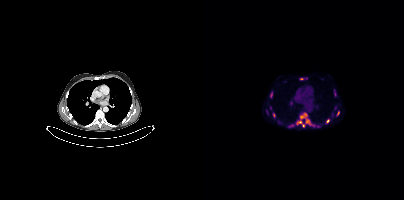
- Two-panel axial: CT | PSMA PET, [18F]PSMA-1007 tracer
- PET matrix 200×200, 4.1 mm in-plane voxel size
Findings: Coordinates are pixels of the whole 404×200 image, on the PET (right) panel. (showing 9 of 12 foci) PSMA-avid tumor lesion bounding boxes (x0,y0,x1,y1): [296,113,310,127] [326,119,329,123] [270,92,272,97] [336,111,339,116] [273,113,275,117]. Small PSMA-avid foci (2 to 4 PET voxels across) near (center x, center y): (301, 78) (335, 94) (318, 126) (270, 107).